- Left: CT. Right: PSMA PET, same axial level, [18F]PSMA-1007 tracer
- slice position z = -1286 mm
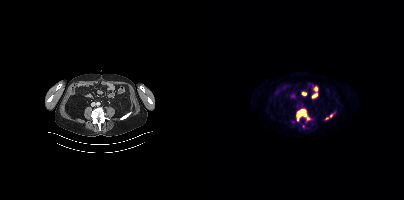
Findings: Coordinates are pixels of the whole 404×200 image, on the PET (right) panel. (showing 3 of 4 foci) PSMA-avid tumor lesion bounding box (x0, y0)-(x1, y1): (297, 109)-(309, 120). Small PSMA-avid foci (2 to 4 PET voxels across) near (center x, center y): (331, 115); (327, 118).